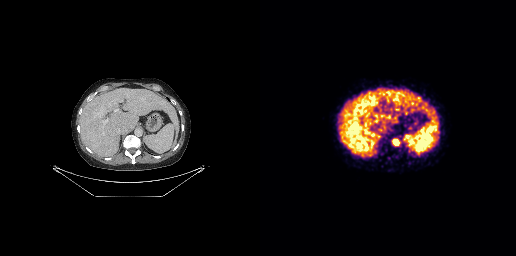
{"modality":"PSMA PET/CT","view":"axial","tracer":"[68Ga]Ga-PSMA-11","image_size":[516,256],"boxes_on":"pet_panel","coord_format":"x0,y0,x1,y1","lesion_bboxes":[[392,139,399,145]]}